Technique: Left: CT. Right: PSMA PET, same axial level, 18F-PSMA tracer. acquired on GE Discovery 690. PET matrix 256×256, 2.7 mm in-plane voxel size.
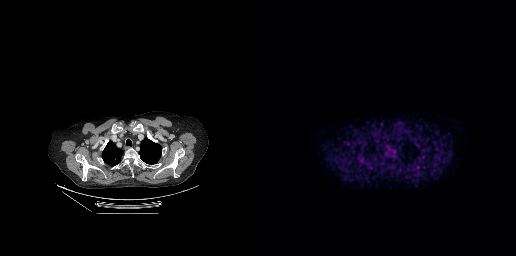
Findings: Coordinates are pixels of the whole 516×256 image, on the PET (right) panel. PSMA-avid tumor lesion bounding box (x1, y1, x2, y2): x1=391 y1=163 x2=395 y2=169.